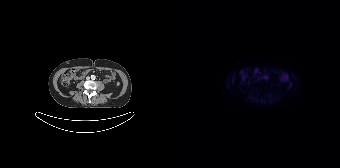
Negative for PSMA-avid disease on this slice.